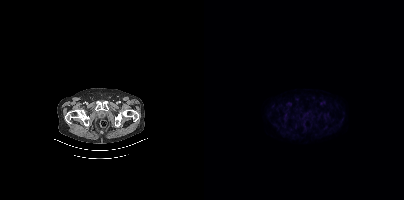
Findings: No tumor lesions annotated on this slice.
- Paired axial CT (left) and PSMA PET (right), [18F]PSMA-1007 tracer
- acquired on Siemens Biograph mCT Flow 20
- slice position z = -842 mm
- PET matrix 200×200, 4.1 mm in-plane voxel size